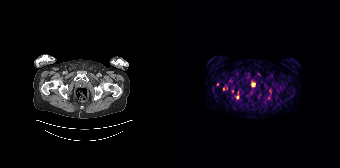
Findings: Coordinates are pixels of the whole 340×168 image, on the PET (right) panel. (showing 4 of 5 foci) Small PSMA-avid foci (2 to 4 PET voxels across) near (center x, center y): (270, 91) | (223, 88) | (226, 88) | (237, 97).
- Left: CT. Right: PSMA PET, same axial level, 68Ga-PSMA tracer
- PET matrix 168×168, 4.1 mm in-plane voxel size